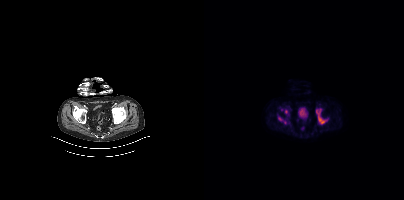
{"modality":"PSMA PET/CT","view":"axial","tracer":"18F-PSMA","image_size":[404,200],"boxes_on":"pet_panel","coord_format":"x0,y0,x1,y1","lesion_bboxes":[[316,108,327,124],[278,117,286,123]],"small_foci_centers":[[286,111],[281,109]]}